modality: PSMA PET/CT | tracer: 18F | view: axial | PET matrix: 200×200
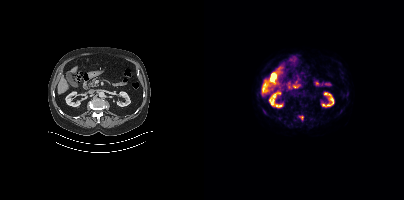
Coordinates are pixels of the whole 404×200 image, on the PET (right) panel. Small PSMA-avid focus (2 to 4 PET voxels across) near (center x, center y): (301, 117).